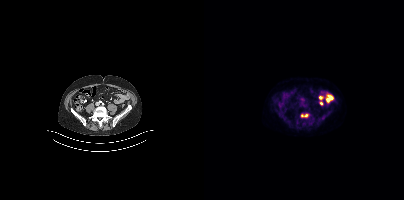
Coordinates are pixels of the whole 404×200 image, on the PET (right) panel. PSMA-avid tumor lesion bounding box (x0,y0,x1,y1): [301,114,308,117].
modality: PSMA PET/CT | tracer: [18F]PSMA-1007 | view: axial